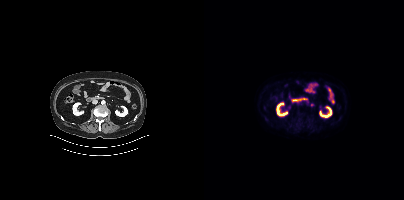
{"modality":"PSMA PET/CT","view":"axial","tracer":"18F","image_size":[404,200],"boxes_on":"pet_panel","coord_format":"x0,y0,x1,y1","lesion_bboxes":[],"small_foci_centers":[[311,104]]}